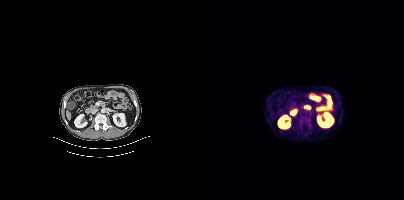
Coordinates are pixels of the whole 404×200 image, on the PET (right) panel. PSMA-avid tumor lesion bounding boxes:
| # | x0 | y0 | x1 | y1 |
|---|---|---|---|---|
| 1 | 299 | 115 | 311 | 127 |
Left: CT. Right: PSMA PET, same axial level, 18F tracer. Slice 194 of 448.